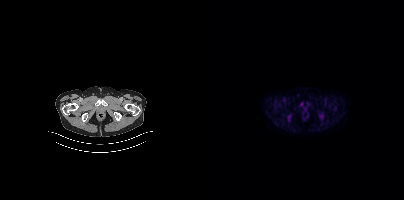
Findings: This slice has no annotated PSMA-avid lesion.
Technique: Paired axial CT (left) and PSMA PET (right), 18F tracer. PET matrix 200×200, 4.1 mm in-plane voxel size.